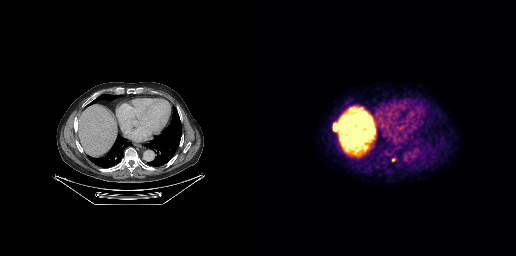
Two-panel axial: CT | PSMA PET, 18F tracer. Acquired on GE Discovery 690. Slice 177 of 263. PET matrix 256×256, 2.7 mm in-plane voxel size.
Coordinates are pixels of the whole 516×256 image, on the PET (right) panel. PSMA-avid tumor lesion bounding boxes:
| # | x0 | y0 | x1 | y1 |
|---|---|---|---|---|
| 1 | 333 | 122 | 338 | 132 |
Small PSMA-avid focus (2 to 4 PET voxels across) near (center x, center y): (393, 159).